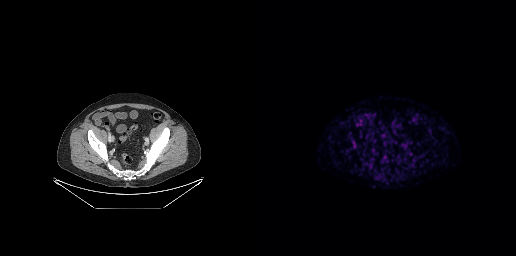
{"modality":"PSMA PET/CT","view":"axial","tracer":"[68Ga]Ga-PSMA-11","image_size":[516,256],"boxes_on":"pet_panel","coord_format":"x0,y0,x1,y1","psma_avid_lesions":false}